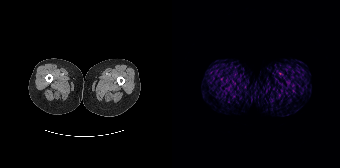
This slice has no annotated PSMA-avid lesion.